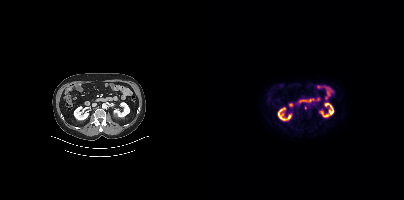
Left: CT. Right: PSMA PET, same axial level, 18F-PSMA tracer. Slice position z = -1307 mm. Coordinates are pixels of the whole 404×200 image, on the PET (right) panel. Small PSMA-avid focus (2 to 4 PET voxels across) near (center x, center y): (305, 107).